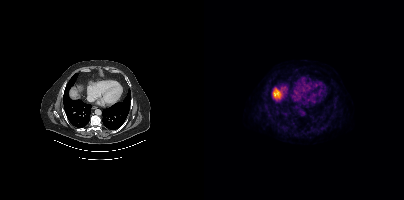
Paired axial CT (left) and PSMA PET (right), 18F tracer. Slice 277 of 435. Negative for PSMA-avid disease on this slice.